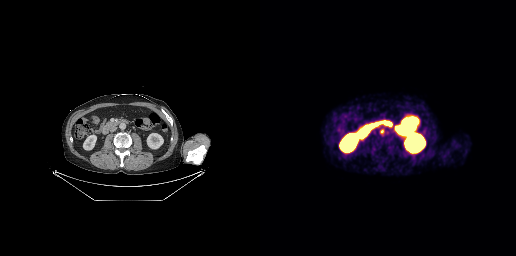
Technique: Two-panel axial: CT | PSMA PET, 68Ga-PSMA tracer.
Findings: Coordinates are pixels of the whole 516×256 image, on the PET (right) panel. PSMA-avid tumor lesion bounding box (x0, y0)-(x1, y1): (380, 129)-(384, 133).